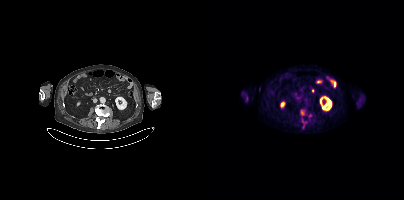
{"modality":"PSMA PET/CT","view":"axial","tracer":"18F-PSMA","image_size":[404,200],"boxes_on":"pet_panel","coord_format":"x0,y0,x1,y1","lesion_bboxes":[[300,109,305,115],[302,119,306,127]],"small_foci_centers":[[310,115]]}